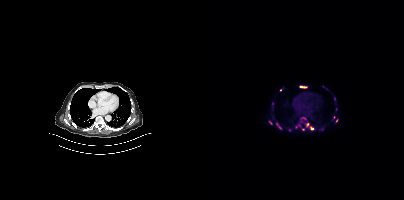
Left: CT. Right: PSMA PET, same axial level, [18F]PSMA-1007 tracer. Acquired on Siemens Biograph mCT Flow 20. Coordinates are pixels of the whole 404×200 image, on the PET (right) panel. (showing 6 of 9 foci) Small PSMA-avid foci (2 to 4 PET voxels across) near (center x, center y): (303, 86) | (307, 124) | (280, 127) | (280, 89) | (272, 103) | (336, 120).